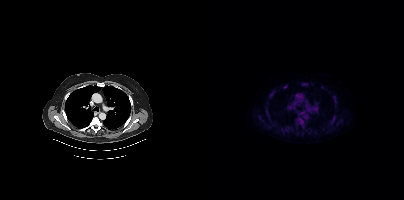
Coordinates are pixels of the whole 404×200 image, on the PET (right) panel. PSMA-avid tumor lesion bounding boxes (x0,y0,x1,y1): [295,119,303,127] [303,82,307,86] [271,122,275,127]. Small PSMA-avid foci (2 to 4 PET voxels across) near (center x, center y): (270, 96) (273, 90) (334, 97) (268, 115) (285, 87) (266, 110) (323, 129) (335, 104) (274, 121).